modality: PSMA PET/CT | tracer: 18F | view: axial
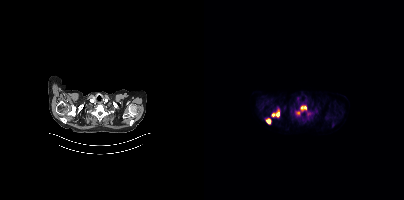
Coordinates are pixels of the whole 404×200 image, on the PET (right) panel. PSMA-avid tumor lesion bounding boxes (x0,y0,x1,y1): [300,105,311,116]; [272,109,279,116]; [266,119,270,123]. Small PSMA-avid focus (2 to 4 PET voxels across) near (center x, center y): (298, 113).